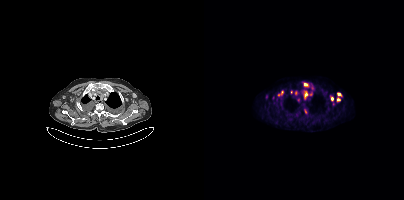
Coordinates are pixels of the whole 404×200 image, on the PET (right) panel. (showing 13 of 14 foci) PSMA-avid tumor lesion bounding boxes (x0, y0)-(x1, y1): (302, 90)-(308, 98) | (304, 83)-(308, 86) | (337, 97)-(340, 101) | (278, 91)-(283, 95) | (337, 93)-(341, 95). Small PSMA-avid foci (2 to 4 PET voxels across) near (center x, center y): (332, 98) | (298, 100) | (291, 92) | (295, 93) | (312, 88) | (310, 94) | (266, 96) | (305, 111).
modality: PSMA PET/CT | tracer: [18F]PSMA-1007 | view: axial | PET matrix: 200×200